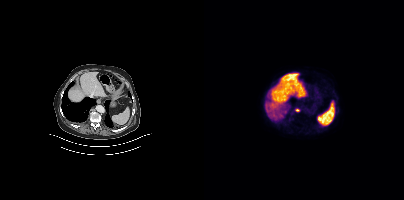
Coordinates are pixels of the whole 404×200 image, on the PET (right) panel. Small PSMA-avid focus (2 to 4 PET voxels across) near (center x, center y): (297, 110).